- Two-panel axial: CT | PSMA PET, [18F]PSMA-1007 tracer
- acquired on Siemens Biograph mCT Flow 20
- PET matrix 200×200, 4.1 mm in-plane voxel size
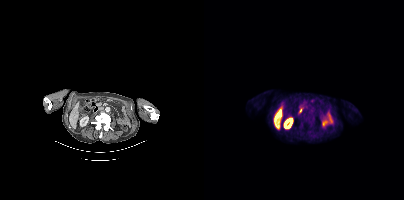
Findings: This slice has no annotated PSMA-avid lesion.